Technique: Two-panel axial: CT | PSMA PET, 18F tracer. acquired on Siemens Biograph mCT Flow 20.
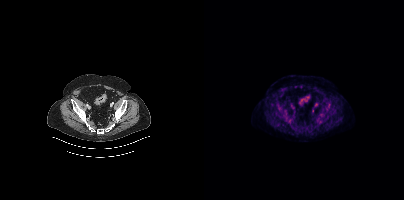
Findings: No tumor lesions annotated on this slice.